- Left: CT. Right: PSMA PET, same axial level, 68Ga-PSMA tracer
- acquired on Siemens Biograph mCT Flow 20
- PET matrix 200×200, 4.1 mm in-plane voxel size
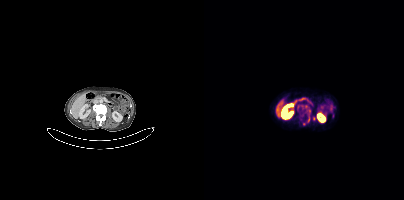
Findings: Coordinates are pixels of the whole 404×200 image, on the PET (right) panel. PSMA-avid tumor lesion bounding boxes (x0,y0,x1,y1): [307,112,310,122], [313,116,316,120]. Small PSMA-avid focus (2 to 4 PET voxels across) near (center x, center y): (303, 123).